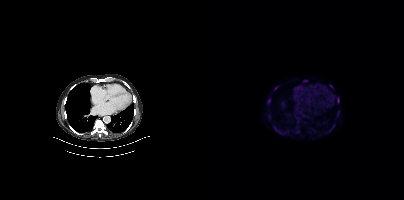
Coordinates are pixels of the whole 404×200 image, on the PET (right) panel. (showing 6 of 9 foci) PSMA-avid tumor lesion bounding boxes (x0, y0)-(x1, y1): (273, 126)-(279, 131) / (267, 98)-(270, 103) / (337, 97)-(339, 102) / (303, 80)-(307, 81) / (330, 84)-(333, 88). Small PSMA-avid focus (2 to 4 PET voxels across) near (center x, center y): (276, 87).